Two-panel axial: CT | PSMA PET, 68Ga-PSMA tracer. Slice position z = -1471 mm. PET matrix 200×200, 4.1 mm in-plane voxel size.
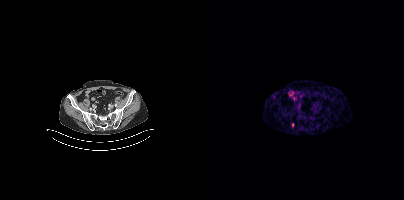
Only PSMA-avid lesion pieces thinner than 2 PET voxels on this slice (not listed).